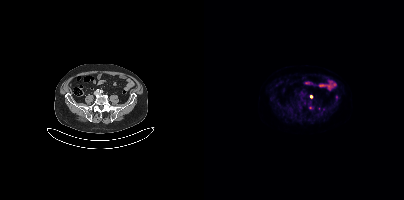
Two-panel axial: CT | PSMA PET, 18F-PSMA tracer. Slice position z = -809 mm. PET matrix 200×200, 4.1 mm in-plane voxel size. Only PSMA-avid lesion pieces thinner than 2 PET voxels on this slice (not listed).